Left: CT. Right: PSMA PET, same axial level, 18F tracer. Acquired on Siemens Biograph 64-4R TruePoint. Slice position z = -1485 mm. PET matrix 168×168, 4.1 mm in-plane voxel size.
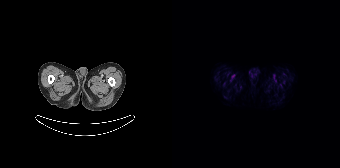
No PSMA-avid tumor lesions on this slice.